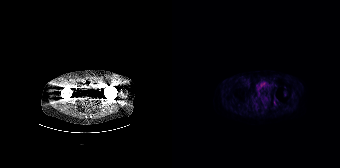
{"modality":"PSMA PET/CT","view":"axial","tracer":"[18F]PSMA-1007","image_size":[340,168],"boxes_on":"pet_panel","coord_format":"x0,y0,x1,y1","partial":true,"lesion_bboxes":[]}